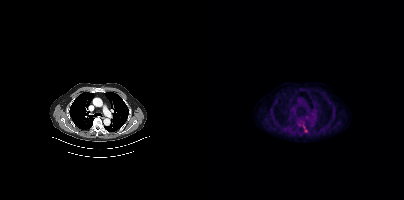
Coordinates are pixels of the whole 404×200 image, on the PET (right) panel. PSMA-avid tumor lesion bounding box (x0, y0)-(x1, y1): (303, 125)-(307, 132).